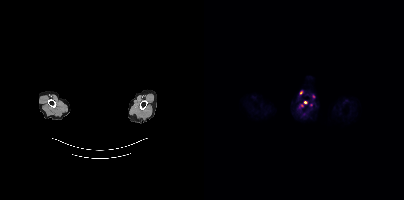
- a rectangular block over the head has been blanked out for de-identification
- Two-panel axial: CT | PSMA PET, [68Ga]Ga-PSMA-11 tracer
Findings: Coordinates are pixels of the whole 404×200 image, on the PET (right) panel. Small PSMA-avid foci (2 to 4 PET voxels across) near (center x, center y): (302, 105); (305, 102).